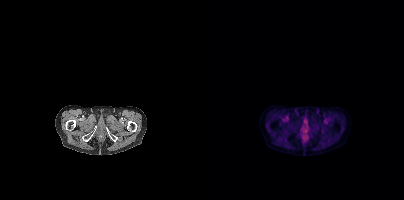
No PSMA-avid tumor lesions on this slice. Paired axial CT (left) and PSMA PET (right), 18F tracer. PET matrix 200×200, 4.1 mm in-plane voxel size.